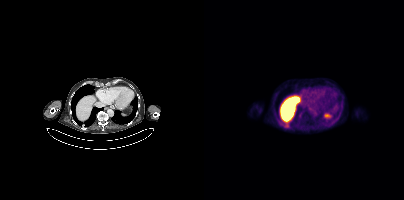
Findings: No tumor lesions annotated on this slice.
- Two-panel axial: CT | PSMA PET, 18F-PSMA tracer
- slice 240 of 417